- Paired axial CT (left) and PSMA PET (right), 18F-PSMA tracer
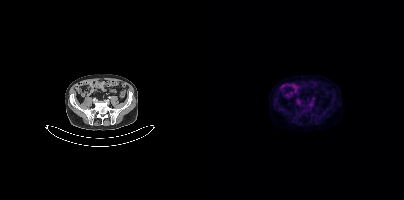
Findings: This slice has no annotated PSMA-avid lesion.